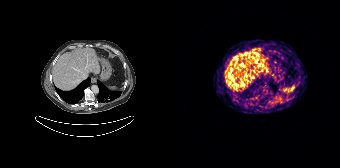
This slice has no annotated PSMA-avid lesion. Two-panel axial: CT | PSMA PET, [68Ga]Ga-PSMA-11 tracer. Slice 123 of 195.